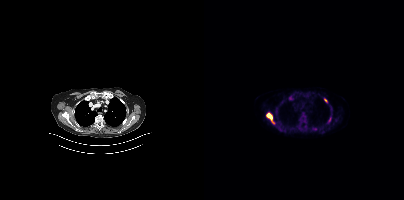
Coordinates are pixels of the whole 404×200 image, on the PET (right) panel. PSMA-avid tumor lesion bounding boxes:
| # | x0 | y0 | x1 | y1 |
|---|---|---|---|---|
| 1 | 266 | 113 | 274 | 123 |
| 2 | 301 | 113 | 305 | 119 |
| 3 | 328 | 118 | 331 | 123 |
| 4 | 312 | 128 | 316 | 130 |
Small PSMA-avid focus (2 to 4 PET voxels across) near (center x, center y): (326, 101).
Paired axial CT (left) and PSMA PET (right), 18F tracer. Slice 306 of 401. PET matrix 200×200, 4.1 mm in-plane voxel size.